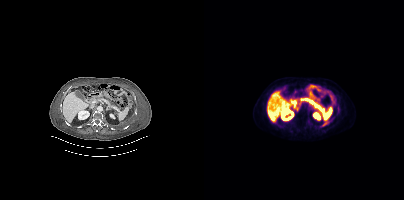
This slice has no annotated PSMA-avid lesion.